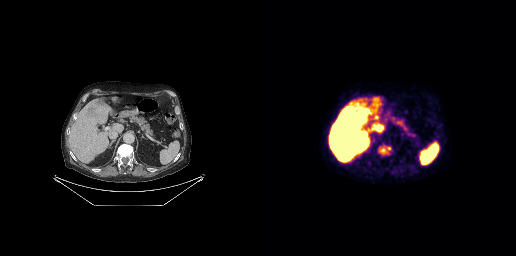
Coordinates are pixels of the whole 516×256 image, on the PET (right) panel. PSMA-avid tumor lesion bounding box (x0, y0)-(x1, y1): (378, 145)-(391, 155).